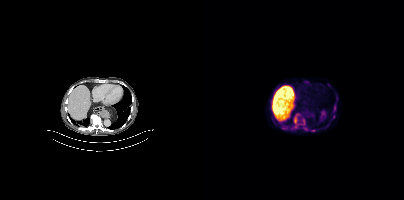
Coordinates are pixels of the whole 404×200 image, on the PET (right) panel. (showing 7 of 9 foci) PSMA-avid tumor lesion bounding boxes (x1, y1, x2, y2): x1=294 y1=114 x2=298 y2=123 / x1=333 y1=105 x2=336 y2=110 / x1=304 y1=126 x2=308 y2=130 / x1=303 y1=119 x2=304 y2=124. Small PSMA-avid foci (2 to 4 PET voxels across) near (center x, center y): (334, 116) / (312, 130) / (295, 126).